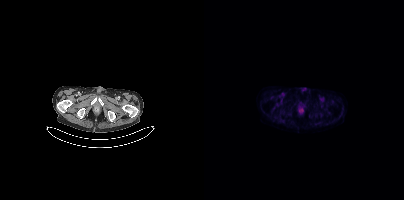
{"modality":"PSMA PET/CT","view":"axial","tracer":"18F","image_size":[404,200],"boxes_on":"pet_panel","coord_format":"x0,y0,x1,y1","psma_avid_lesions":false}